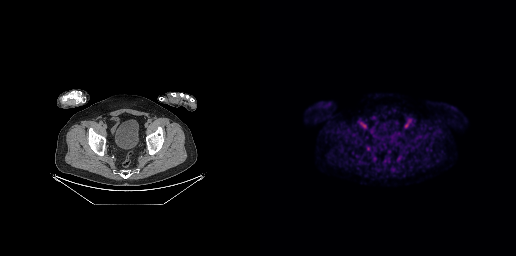
Negative for PSMA-avid disease on this slice. Two-panel axial: CT | PSMA PET, 18F tracer. Slice 68 of 263.